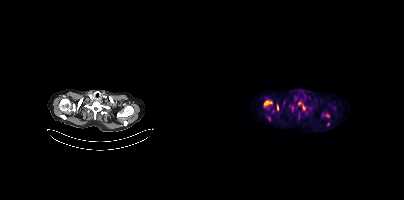
- Paired axial CT (left) and PSMA PET (right), 18F tracer
Findings: Coordinates are pixels of the whole 404×200 image, on the PET (right) panel. (showing 5 of 6 foci) PSMA-avid tumor lesion bounding boxes (x1, y1, x2, y2): x1=264 y1=100 x2=272 y2=106; x1=298 y1=101 x2=305 y2=110; x1=277 y1=104 x2=278 y2=110. Small PSMA-avid foci (2 to 4 PET voxels across) near (center x, center y): (327, 115); (328, 124).